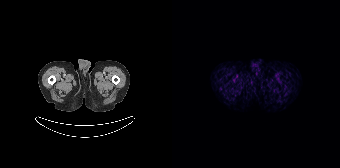
Findings: Negative for PSMA-avid disease on this slice.
Technique: Two-panel axial: CT | PSMA PET, [68Ga]Ga-PSMA-11 tracer. acquired on Siemens Biograph 64-4R TruePoint. slice position z = -805 mm. PET matrix 168×168, 4.1 mm in-plane voxel size.